modality: PSMA PET/CT | tracer: [18F]PSMA-1007 | view: axial | deidentification: head region blanked (face removed)
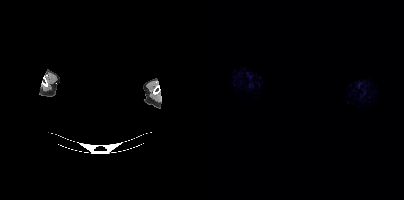
No tumor lesions annotated on this slice.